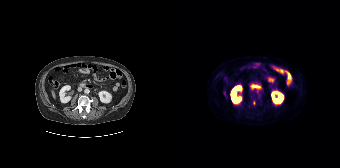
Left: CT. Right: PSMA PET, same axial level, 18F-PSMA tracer. Slice position z = -1056 mm. PET matrix 168×168, 4.1 mm in-plane voxel size. Coordinates are pixels of the whole 340×168 image, on the PET (right) panel. Small PSMA-avid focus (2 to 4 PET voxels across) near (center x, center y): (254, 102).